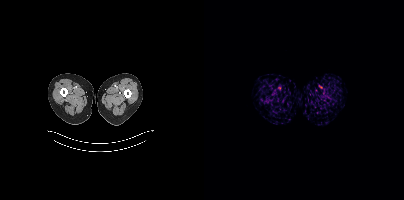
{"image_size":[404,200],"boxes_on":"pet_panel","coord_format":"x0,y0,x1,y1","psma_avid_lesions":false,"modality":"PSMA PET/CT","view":"axial","tracer":"18F-PSMA"}